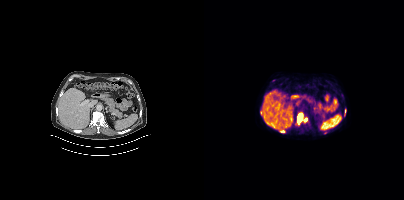
Technique: Two-panel axial: CT | PSMA PET, 18F-PSMA tracer. acquired on Siemens Biograph mCT Flow 20. slice position z = -640 mm. PET matrix 200×200, 4.1 mm in-plane voxel size.
Findings: Coordinates are pixels of the whole 404×200 image, on the PET (right) panel. PSMA-avid tumor lesion bounding box (x0,y0,x1,y1): [297,113,307,124].